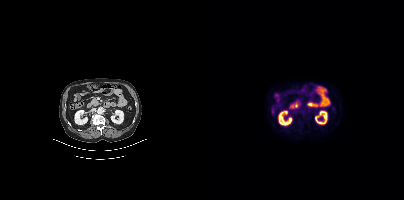
Technique: Left: CT. Right: PSMA PET, same axial level, [18F]PSMA-1007 tracer. acquired on Siemens Biograph mCT Flow 20.
Findings: No tumor lesions annotated on this slice.